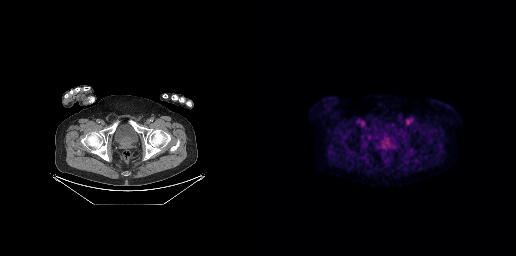
Paired axial CT (left) and PSMA PET (right), [18F]PSMA-1007 tracer. PET matrix 256×256, 2.7 mm in-plane voxel size. Only PSMA-avid lesion pieces thinner than 2 PET voxels on this slice (not listed).